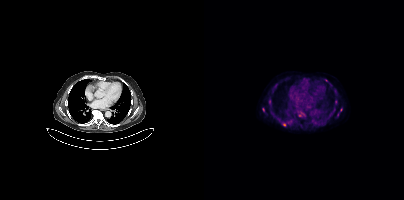
- Paired axial CT (left) and PSMA PET (right), [18F]PSMA-1007 tracer
- slice 255 of 387
Findings: Coordinates are pixels of the whole 404×200 image, on the PET (right) panel. (showing 6 of 7 foci) Small PSMA-avid foci (2 to 4 PET voxels across) near (center x, center y): (284, 124) | (263, 109) | (270, 100) | (326, 80) | (300, 115) | (341, 109).